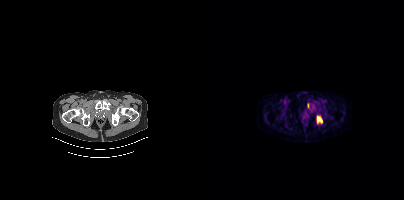
Two-panel axial: CT | PSMA PET, [68Ga]Ga-PSMA-11 tracer. Acquired on Siemens Biograph mCT Flow 20. Coordinates are pixels of the whole 404×200 image, on the PET (right) panel. PSMA-avid tumor lesion bounding boxes (x0, y0)-(x1, y1): (316, 115)-(322, 123) / (307, 103)-(309, 108).